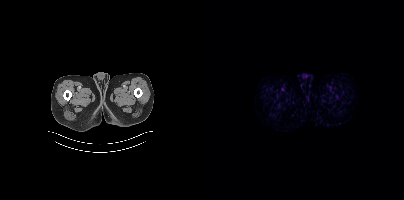
No PSMA-avid tumor lesions on this slice.